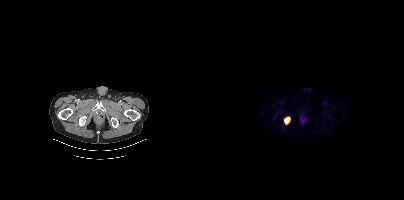
modality: PSMA PET/CT | tracer: [18F]PSMA-1007 | view: axial | PET matrix: 200×200
Coordinates are pixels of the whole 404×200 image, on the PET (right) panel. PSMA-avid tumor lesion bounding box (x0, y0)-(x1, y1): (284, 118)-(289, 123).